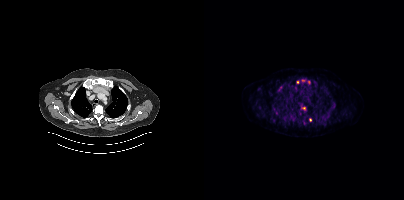
modality: PSMA PET/CT | tracer: 18F-PSMA | view: axial
Coordinates are pixels of the whole 404×200 image, on the PET (right) panel. (showing 10 of 11 foci) PSMA-avid tumor lesion bounding boxes (x1, y1, x2, y2): x1=288 y1=113 x2=297 y2=122 / x1=301 y1=117 x2=311 y2=125 / x1=301 y1=106 x2=306 y2=110 / x1=331 y1=105 x2=335 y2=109 / x1=301 y1=79 x2=305 y2=82 / x1=278 y1=86 x2=282 y2=90 / x1=307 y1=80 x2=310 y2=84 / x1=329 y1=112 x2=331 y2=116. Small PSMA-avid foci (2 to 4 PET voxels across) near (center x, center y): (327, 96) / (333, 102).